- Paired axial CT (left) and PSMA PET (right), [18F]PSMA-1007 tracer
- acquired on Siemens Biograph mCT Flow 20
- slice position z = -425 mm
- PET matrix 200×200, 4.1 mm in-plane voxel size
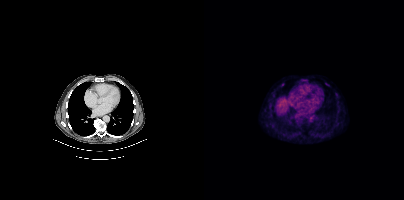
Findings: Coordinates are pixels of the whole 404×200 image, on the PET (right) panel. Small PSMA-avid focus (2 to 4 PET voxels across) near (center x, center y): (282, 84).